Technique: Two-panel axial: CT | PSMA PET, 18F tracer. acquired on Siemens Biograph mCT Flow 20. PET matrix 200×200, 4.1 mm in-plane voxel size.
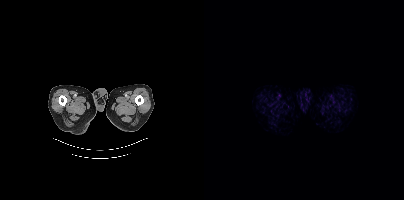
Findings: No PSMA-avid tumor lesions on this slice.